Two-panel axial: CT | PSMA PET, 68Ga-PSMA tracer. Slice position z = -828 mm. PET matrix 256×256, 2.7 mm in-plane voxel size.
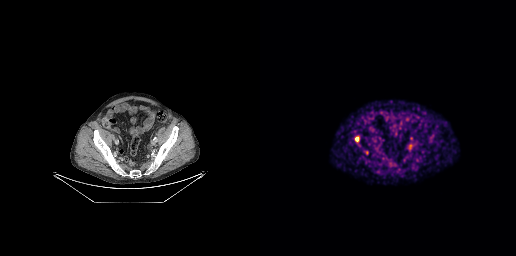
Coordinates are pixels of the whole 516×256 image, on the PET (right) panel. PSMA-avid tumor lesion bounding boxes:
| # | x0 | y0 | x1 | y1 |
|---|---|---|---|---|
| 1 | 355 | 137 | 358 | 141 |
| 2 | 364 | 151 | 368 | 154 |